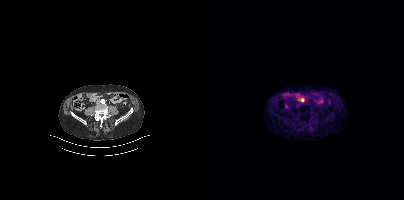
Findings: Coordinates are pixels of the whole 404×200 image, on the PET (right) panel. Small PSMA-avid focus (2 to 4 PET voxels across) near (center x, center y): (302, 99).
- Paired axial CT (left) and PSMA PET (right), [68Ga]Ga-PSMA-11 tracer
- slice 135 of 405